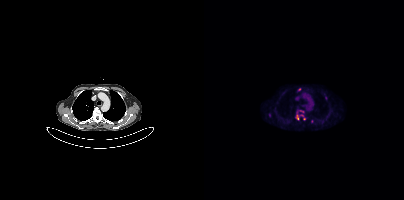
Technique: Two-panel axial: CT | PSMA PET, 18F tracer. acquired on Siemens Biograph mCT Flow 20. PET matrix 200×200, 4.1 mm in-plane voxel size.
Findings: Coordinates are pixels of the whole 404×200 image, on the PET (right) panel. (showing 4 of 6 foci) PSMA-avid tumor lesion bounding box (x0,y0,x1,y1): [296,114,298,119]. Small PSMA-avid foci (2 to 4 PET voxels across) near (center x, center y): (301, 111), (304, 118), (302, 115).